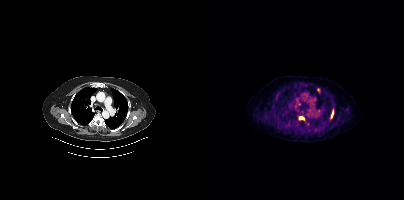
Paired axial CT (left) and PSMA PET (right), 18F-PSMA tracer. Acquired on Siemens Biograph mCT Flow 20. Coordinates are pixels of the whole 404×200 image, on the PET (right) panel. PSMA-avid tumor lesion bounding boxes (x0,y0,x1,y1): [317,88,320,92], [331,111,333,117], [299,117,303,119]. Small PSMA-avid focus (2 to 4 PET voxels across) near (center x, center y): (299, 103).